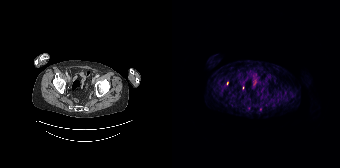
Only PSMA-avid lesion pieces thinner than 2 PET voxels on this slice (not listed).